Two-panel axial: CT | PSMA PET, [18F]PSMA-1007 tracer. Slice position z = -92 mm. PET matrix 200×200, 4.1 mm in-plane voxel size.
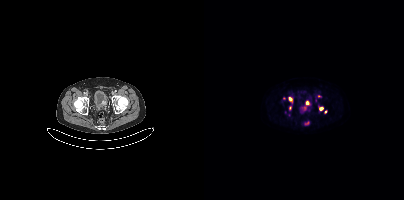
Coordinates are pixels of the whole 404×200 image, on the PET (right) panel. (showing 7 of 9 foci) Small PSMA-avid foci (2 to 4 PET voxels across) near (center x, center y): (307, 102) | (290, 107) | (290, 98) | (305, 108) | (321, 108) | (318, 96) | (325, 111).